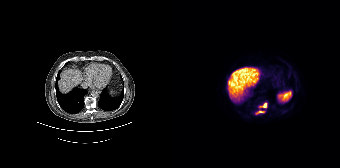
- Paired axial CT (left) and PSMA PET (right), 18F-PSMA tracer
- PET matrix 168×168, 4.1 mm in-plane voxel size
Findings: Coordinates are pixels of the whole 340×168 image, on the PET (right) panel. PSMA-avid tumor lesion bounding boxes (x1, y1, x2, y2): x1=259 y1=102 x2=267 y2=108 | x1=255 y1=110 x2=265 y2=114.